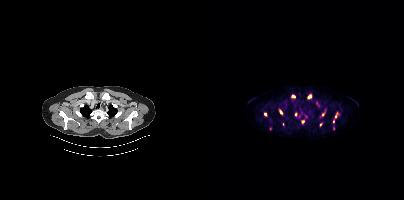
Coordinates are pixels of the whole 404×200 image, on the PET (right) panel. (showing 10 of 12 foci) PSMA-avid tumor lesion bounding boxes (x1, y1, x2, y2): x1=307 y1=94 x2=311 y2=99; x1=335 y1=112 x2=338 y2=118. Small PSMA-avid foci (2 to 4 PET voxels across) near (center x, center y): (293, 96); (323, 114); (281, 111); (265, 114); (321, 124); (295, 114); (303, 121); (333, 121).